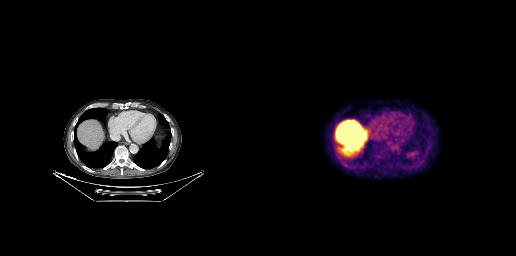
{"modality":"PSMA PET/CT","view":"axial","tracer":"[18F]PSMA-1007","image_size":[516,256],"boxes_on":"pet_panel","coord_format":"x0,y0,x1,y1","psma_avid_lesions":false}